Left: CT. Right: PSMA PET, same axial level, [18F]PSMA-1007 tracer.
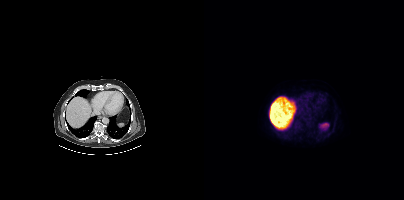
Negative for PSMA-avid disease on this slice.